Two-panel axial: CT | PSMA PET, [18F]PSMA-1007 tracer. Acquired on Siemens Biograph mCT Flow 20.
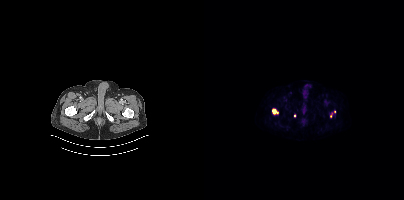
Coordinates are pixels of the whole 404×200 image, on the PET (right) panel. PSMA-avid tumor lesion bounding boxes (x1, y1, x2, y2): x1=272 y1=108 x2=278 y2=114 | x1=330 y1=113 x2=332 y2=117. Small PSMA-avid foci (2 to 4 PET voxels across) near (center x, center y): (334, 111) | (294, 115).